Paired axial CT (left) and PSMA PET (right), 18F tracer. Slice position z = -814 mm. PET matrix 200×200, 4.1 mm in-plane voxel size.
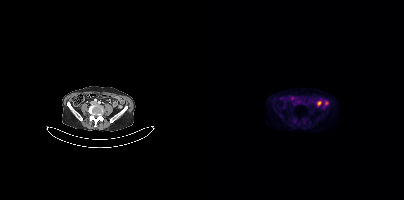
This slice has no annotated PSMA-avid lesion.